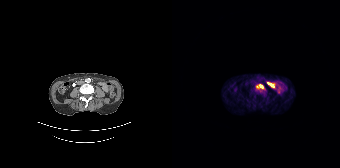
Coordinates are pixels of the whole 340×168 image, on the PET (right) panel. PSMA-avid tumor lesion bounding box (x0,y0,x1,y1): [256,84,265,89].
modality: PSMA PET/CT | tracer: 68Ga | view: axial | PET matrix: 168×168